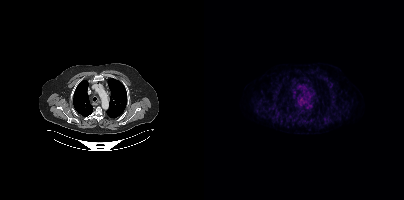
{"modality":"PSMA PET/CT","view":"axial","tracer":"[18F]PSMA-1007","image_size":[404,200],"boxes_on":"pet_panel","coord_format":"x0,y0,x1,y1","psma_avid_lesions":false}